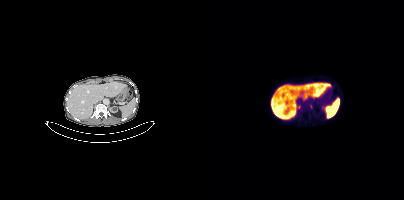
Coordinates are pixels of the whole 404×200 image, on the PET (right) panel. Small PSMA-avid focus (2 to 4 PET voxels across) near (center x, center y): (299, 106).